- Paired axial CT (left) and PSMA PET (right), [18F]PSMA-1007 tracer
- PET matrix 200×200, 4.1 mm in-plane voxel size
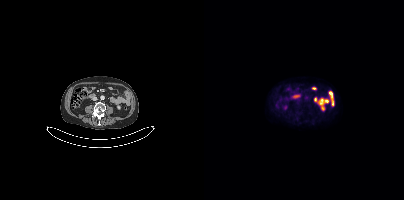
Findings: This slice has no annotated PSMA-avid lesion.